Technique: Left: CT. Right: PSMA PET, same axial level, 18F tracer. acquired on Siemens Biograph mCT Flow 20.
Note: Face de-identified by blanking a block of the head.
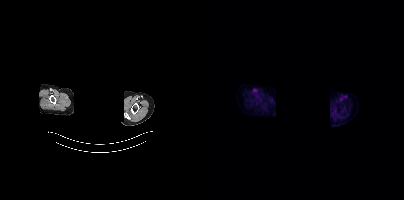
Findings: No tumor lesions annotated on this slice.